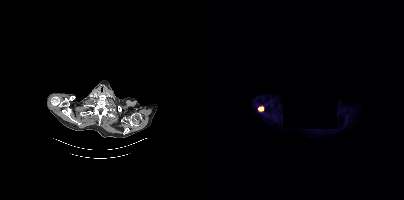
Coordinates are pixels of the whole 404×200 image, on the PET (right) panel. PSMA-avid tumor lesion bounding box (x1, y1, x2, y2): x1=258 y1=106 x2=263 y2=111.
A region was redacted for de-identification by setting it to black.